The face region was removed for patient privacy by blanking a rectangle over the head.
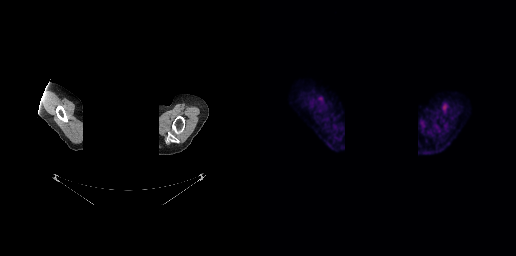
No PSMA-avid tumor lesions on this slice.